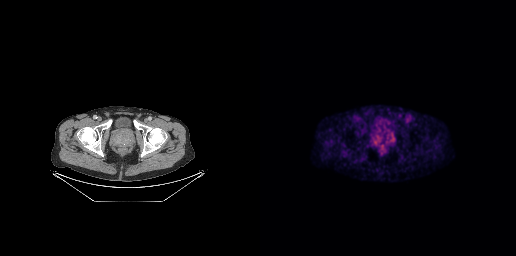
{"modality":"PSMA PET/CT","view":"axial","tracer":"18F","image_size":[516,256],"boxes_on":"pet_panel","coord_format":"x0,y0,x1,y1","lesion_bboxes":[[390,132,394,138]]}